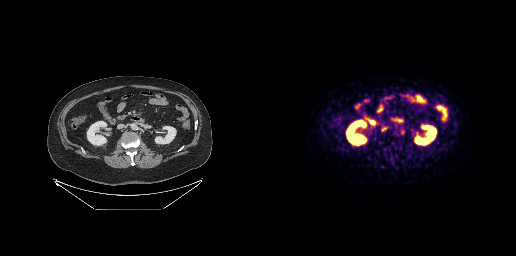
modality: PSMA PET/CT | tracer: 18F-PSMA | view: axial | PET matrix: 256×256
Coordinates are pixels of the whole 516×256 image, on the PET (right) panel. PSMA-avid tumor lesion bounding box (x0, y0)-(x1, y1): (382, 127)-(386, 130).